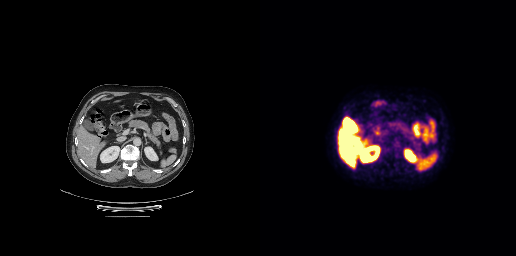
Paired axial CT (left) and PSMA PET (right), 18F-PSMA tracer. Slice 136 of 263. This slice has no annotated PSMA-avid lesion.